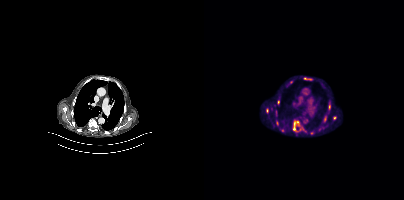
Coordinates are pixels of the whole 404×200 image, on the PET (right) panel. (showing 8 of 9 foci) PSMA-avid tumor lesion bounding boxes (x0, y0)-(x1, y1): (293, 122)-(295, 130) | (266, 108)-(268, 113) | (286, 82)-(291, 86) | (277, 100)-(279, 104) | (324, 117)-(326, 121). Small PSMA-avid foci (2 to 4 PET voxels across) near (center x, center y): (277, 121) | (334, 118) | (297, 121). Paired axial CT (left) and PSMA PET (right), 18F-PSMA tracer. Acquired on Siemens Biograph mCT Flow 20. PET matrix 200×200, 4.1 mm in-plane voxel size.